Technique: Paired axial CT (left) and PSMA PET (right), [18F]PSMA-1007 tracer.
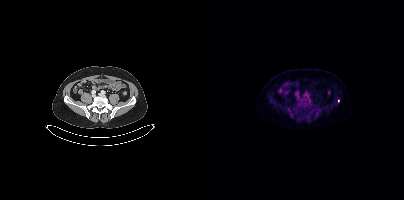
Findings: Coordinates are pixels of the whole 404×200 image, on the PET (right) panel. Small PSMA-avid focus (2 to 4 PET voxels across) near (center x, center y): (338, 100).